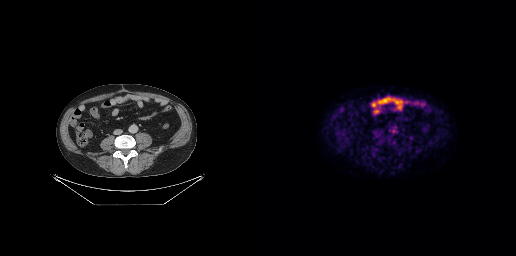
{"image_size":[516,256],"boxes_on":"pet_panel","coord_format":"x0,y0,x1,y1","psma_avid_lesions":false,"modality":"PSMA PET/CT","view":"axial","tracer":"18F-PSMA"}